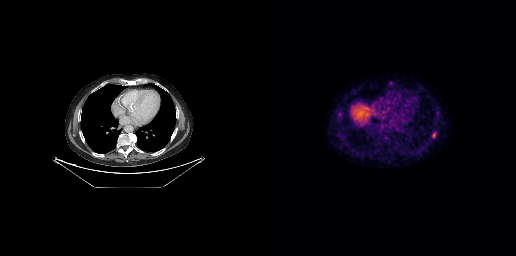
Coordinates are pixels of the whole 516×256 image, on the PET (right) panel. PSMA-avid tumor lesion bounding boxes (x1, y1, x2, y2): x1=432 y1=132 x2=436 y2=138 | x1=338 y1=112 x2=341 y2=116.